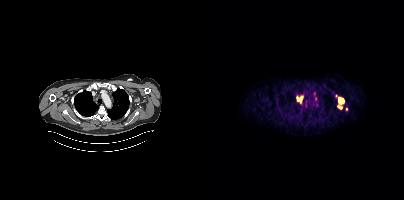
Coordinates are pixels of the whole 404×200 image, on the PET (right) panel. (showing 3 of 5 foci) PSMA-avid tumor lesion bounding boxes (x0, y0)-(x1, y1): (337, 97)-(344, 109) / (297, 97)-(302, 100) / (315, 96)-(317, 101).